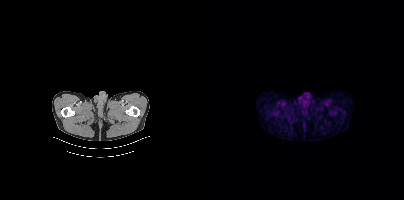
No tumor lesions annotated on this slice.